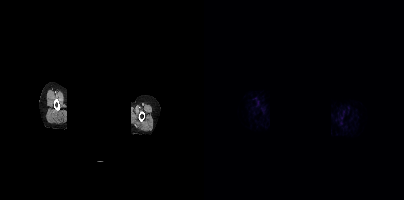
Findings: Negative for PSMA-avid disease on this slice.
- the face region was removed for patient privacy by blanking a rectangle over the head
- Left: CT. Right: PSMA PET, same axial level, [68Ga]Ga-PSMA-11 tracer
- slice position z = 913 mm